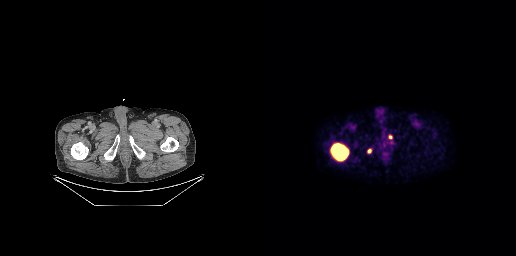
Two-panel axial: CT | PSMA PET, 18F tracer. PET matrix 256×256, 2.7 mm in-plane voxel size. Coordinates are pixels of the whole 516×256 image, on the PET (right) panel. PSMA-avid tumor lesion bounding box (x0,y0,x1,y1): [330,142,349,161]. Small PSMA-avid foci (2 to 4 PET voxels across) near (center x, center y): (369, 150) (390, 136).